modality: PSMA PET/CT | tracer: 18F | view: axial | PET matrix: 200×200
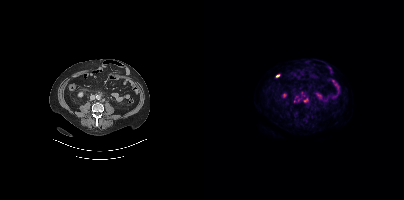
Coordinates are pixels of the whole 404×200 image, on the PET (right) panel. PSMA-avid tumor lesion bounding box (x1, y1, x2, y2): x1=304 y1=98 x2=308 y2=102. Small PSMA-avid foci (2 to 4 PET voxels across) near (center x, center y): (302, 93); (299, 100); (294, 101).